- Paired axial CT (left) and PSMA PET (right), 18F-PSMA tracer
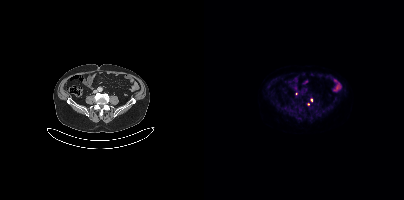
Findings: Only PSMA-avid lesion pieces thinner than 2 PET voxels on this slice (not listed).